Two-panel axial: CT | PSMA PET, 18F-PSMA tracer. Acquired on Siemens Biograph mCT Flow 20.
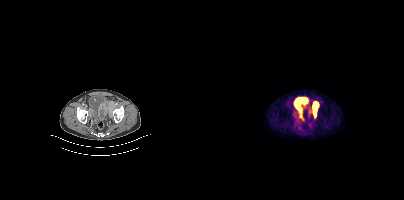
Coordinates are pixels of the whole 404×200 image, on the PET (right) panel. PSMA-avid tumor lesion bounding box (x0, y0)-(x1, y1): (313, 102)-(318, 115).